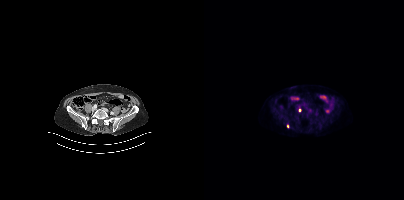
Coordinates are pixels of the whole 404×200 image, on the PET (right) panel. Small PSMA-avid foci (2 to 4 PET voxels across) near (center x, center y): (299, 110); (287, 126).